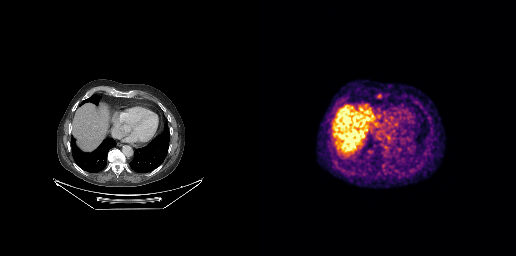
Only PSMA-avid lesion pieces thinner than 2 PET voxels on this slice (not listed).